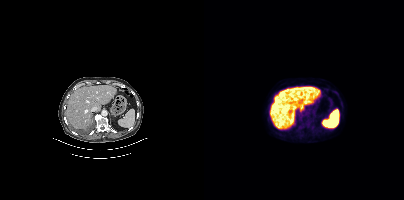
No PSMA-avid tumor lesions on this slice. Left: CT. Right: PSMA PET, same axial level, 18F tracer. Slice position z = -1158 mm.